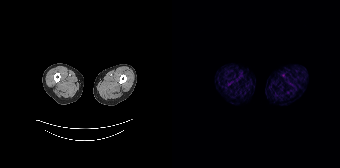
- Paired axial CT (left) and PSMA PET (right), 68Ga-PSMA tracer
- acquired on Siemens Biograph 64-4R TruePoint
- slice 22 of 195
Findings: No PSMA-avid tumor lesions on this slice.